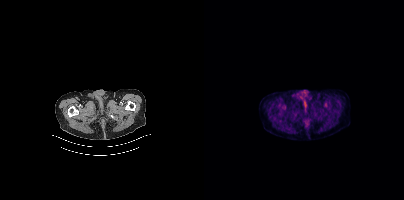
{"modality":"PSMA PET/CT","view":"axial","tracer":"18F","image_size":[404,200],"boxes_on":"pet_panel","coord_format":"x0,y0,x1,y1","psma_avid_lesions":false}